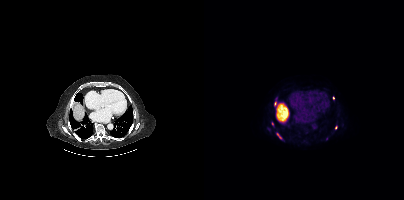
Left: CT. Right: PSMA PET, same axial level, [18F]PSMA-1007 tracer. Acquired on Siemens Biograph mCT Flow 20. Slice 261 of 389. Coordinates are pixels of the whole 404×200 image, on the PET (right) panel. (showing 4 of 6 foci) PSMA-avid tumor lesion bounding box (x1, y1, x2, y2): x1=276 y1=133 x2=281 y2=139. Small PSMA-avid foci (2 to 4 PET voxels across) near (center x, center y): (272, 123) / (275, 103) / (333, 97).